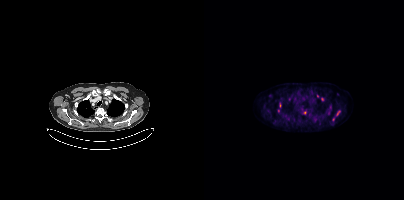
Coordinates are pixels of the whole 404×200 image, on the PET (right) panel. (showing 1 of 4 foci) Small PSMA-avid focus (2 to 4 PET voxels across) near (center x, center y): (305, 112).